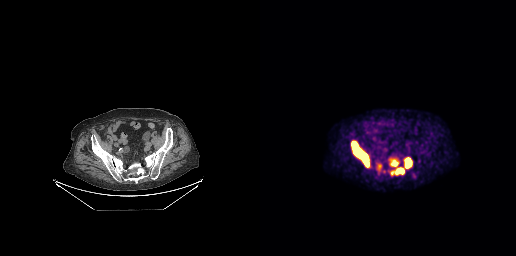
modality: PSMA PET/CT | tracer: 18F-PSMA | view: axial | PET matrix: 256×256
Coordinates are pixels of the whole 516×256 image, on the PET (right) panel. (showing 3 of 4 foci) PSMA-avid tumor lesion bounding boxes (x1, y1, x2, y2): x1=351 y1=141 x2=369 y2=167 / x1=388 y1=158 x2=404 y2=174 / x1=404 y1=157 x2=412 y2=168.